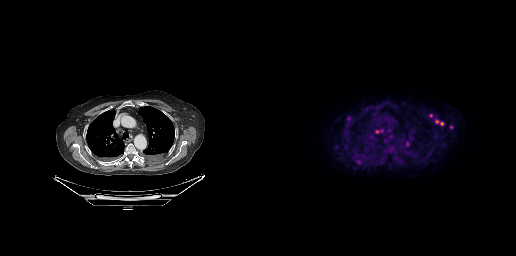
Coordinates are pixels of the whole 516×256 image, on the PET (right) panel. PSMA-avid tumor lesion bounding boxes (partial; 1 more focus not listed):
| # | x0 | y0 | x1 | y1 |
|---|---|---|---|---|
| 1 | 435 | 120 | 443 | 124 |
| 2 | 376 | 129 | 383 | 133 |
| 3 | 346 | 116 | 351 | 120 |
| 4 | 357 | 160 | 361 | 164 |
Small PSMA-avid foci (2 to 4 PET voxels across) near (center x, center y): (451, 126); (431, 115); (395, 106); (407, 144); (385, 140); (352, 157).
Paired axial CT (left) and PSMA PET (right), [18F]PSMA-1007 tracer. PET matrix 256×256, 2.7 mm in-plane voxel size.